modality: PSMA PET/CT | tracer: 18F | view: axial | PET matrix: 168×168
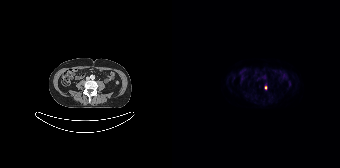
Coordinates are pixels of the whole 340×168 image, on the PET (right) panel. Small PSMA-avid focus (2 to 4 PET voxels across) near (center x, center y): (265, 88).